Paired axial CT (left) and PSMA PET (right), [18F]PSMA-1007 tracer. PET matrix 256×256, 2.7 mm in-plane voxel size.
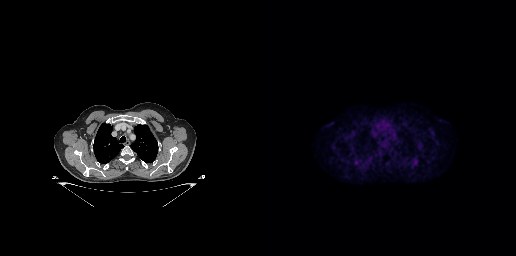
Negative for PSMA-avid disease on this slice.